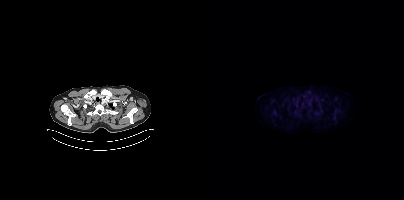
Only PSMA-avid lesion pieces thinner than 2 PET voxels on this slice (not listed).